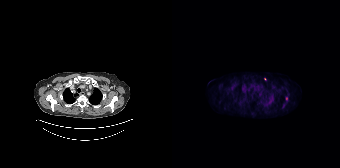
{"modality":"PSMA PET/CT","view":"axial","tracer":"[18F]PSMA-1007","image_size":[340,168],"boxes_on":"pet_panel","coord_format":"x0,y0,x1,y1","partial":true,"lesion_bboxes":[],"small_foci_centers":[[286,98]]}